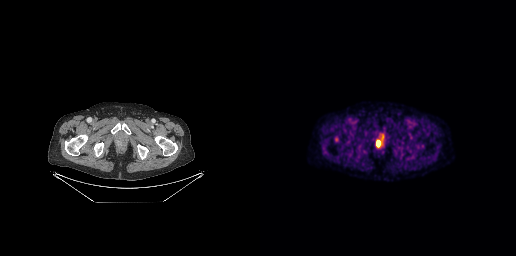
{"modality":"PSMA PET/CT","view":"axial","tracer":"[18F]PSMA-1007","image_size":[516,256],"boxes_on":"pet_panel","coord_format":"x0,y0,x1,y1","lesion_bboxes":[[376,140,380,146]]}